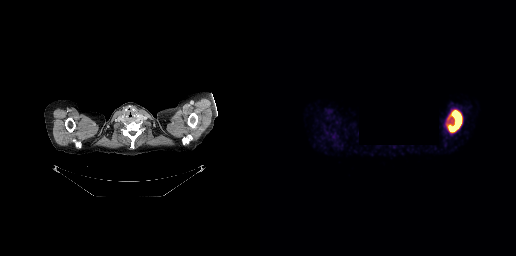
de-identification: rectangular block set to black | modality: PSMA PET/CT | tracer: 68Ga-PSMA | view: axial | PET matrix: 256×256
Coordinates are pixels of the whole 516×256 image, on the PET (right) panel. PSMA-avid tumor lesion bounding box (x0, y0)-(x1, y1): (447, 110)-(462, 132).